modality: PSMA PET/CT | tracer: [18F]PSMA-1007 | view: axial | PET matrix: 200×200
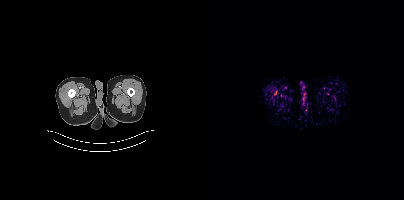
No PSMA-avid tumor lesions on this slice.